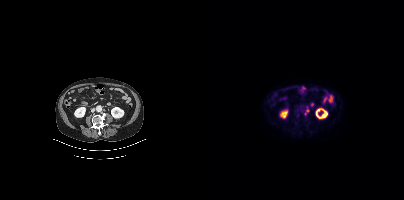
Coordinates are pixels of the whole 404×200 image, on the PET (right) panel. PSMA-avid tumor lesion bounding box (x0,y0,x1,y1): [304,107,309,115].